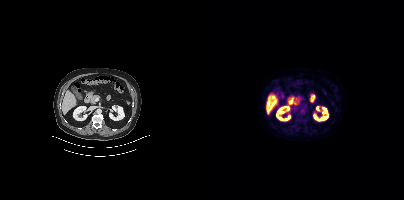
Findings: Negative for PSMA-avid disease on this slice.
- Left: CT. Right: PSMA PET, same axial level, [18F]PSMA-1007 tracer